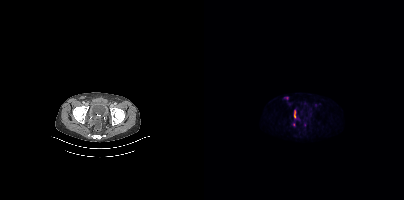
Coordinates are pixels of the whole 404×200 image, on the PET (right) panel. (showing 2 of 4 foci) PSMA-avid tumor lesion bounding boxes (x0,y0,x1,y1): [294,110,295,118] [284,97,288,99].